- Paired axial CT (left) and PSMA PET (right), 68Ga tracer
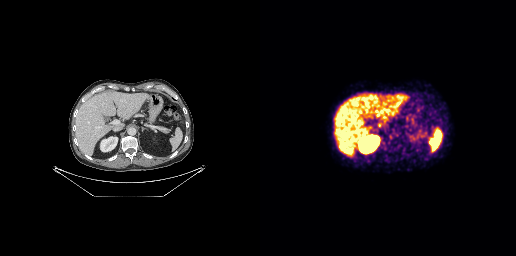
Findings: This slice has no annotated PSMA-avid lesion.